Two-panel axial: CT | PSMA PET, [18F]PSMA-1007 tracer. Acquired on Siemens Biograph mCT Flow 20. PET matrix 200×200, 4.1 mm in-plane voxel size.
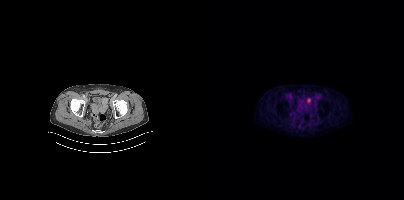
This slice has no annotated PSMA-avid lesion.